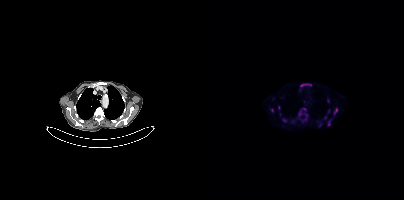
modality: PSMA PET/CT | tracer: 18F | view: axial
Coordinates are pixels of the whole 404×200 image, on the PET (right) panel. (showing 6 of 12 foci) PSMA-avid tumor lesion bounding boxes (x0, y0)-(x1, y1): (334, 108)-(337, 113); (328, 121)-(330, 125); (301, 84)-(305, 86). Small PSMA-avid foci (2 to 4 PET voxels across) near (center x, center y): (284, 120); (304, 108); (299, 113).